Paired axial CT (left) and PSMA PET (right), 18F tracer. PET matrix 200×200, 4.1 mm in-plane voxel size.
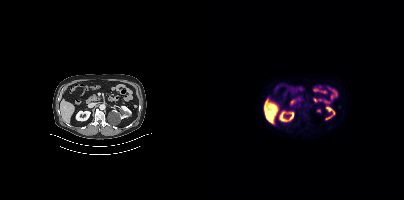
This slice has no annotated PSMA-avid lesion.